Two-panel axial: CT | PSMA PET, 18F-PSMA tracer. Slice position z = -480 mm. PET matrix 256×256, 2.7 mm in-plane voxel size.
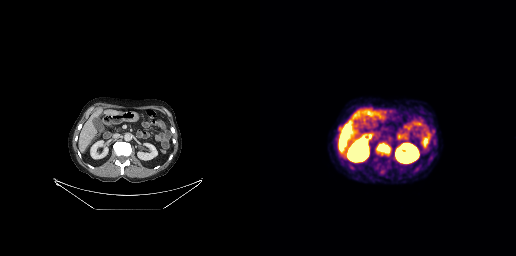
Coordinates are pixels of the whole 516×256 image, on the PET (right) panel. PSMA-avid tumor lesion bounding boxes:
| # | x0 | y0 | x1 | y1 |
|---|---|---|---|---|
| 1 | 377 | 143 | 389 | 153 |